modality: PSMA PET/CT | tracer: 18F-PSMA | view: axial | PET matrix: 200×200
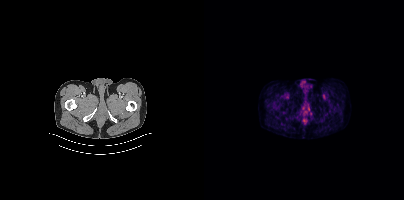
Negative for PSMA-avid disease on this slice.